- Paired axial CT (left) and PSMA PET (right), 18F tracer
- acquired on Siemens Biograph mCT Flow 20
- PET matrix 200×200, 4.1 mm in-plane voxel size
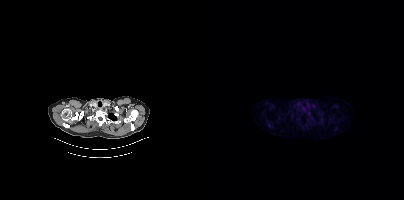
Findings: No tumor lesions annotated on this slice.